Left: CT. Right: PSMA PET, same axial level, [18F]PSMA-1007 tracer. Acquired on GE Discovery 690.
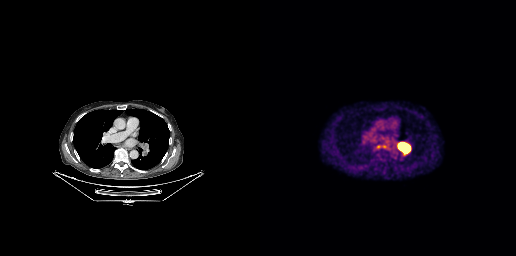
Coordinates are pixels of the whole 516×256 image, on the PET (right) panel. PSMA-avid tumor lesion bounding boxes (partial; 1 more focus not listed):
| # | x0 | y0 | x1 | y1 |
|---|---|---|---|---|
| 1 | 397 | 142 | 411 | 155 |
Small PSMA-avid focus (2 to 4 PET voxels across) near (center x, center y): (378, 146).